Two-panel axial: CT | PSMA PET, 18F-PSMA tracer.
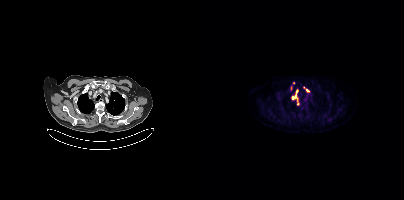
Coordinates are pixels of the whole 404×200 image, on the PET (right) panel. PSMA-avid tumor lesion bounding boxes (x1, y1, x2, y2): x1=292 y1=95 x2=296 y2=99; x1=297 y1=100 x2=298 y2=104. Small PSMA-avid foci (2 to 4 PET voxels across) near (center x, center y): (291, 87); (307, 90); (293, 83); (296, 91).